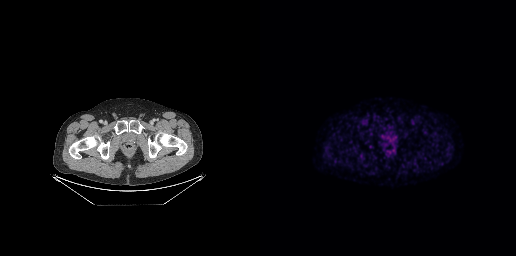
- Paired axial CT (left) and PSMA PET (right), 18F-PSMA tracer
- slice 50 of 263
Findings: Coordinates are pixels of the whole 516×256 image, on the PET (right) panel. Small PSMA-avid focus (2 to 4 PET voxels across) near (center x, center y): (393, 139).